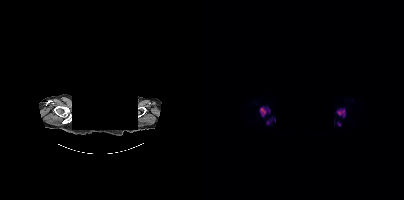
{"modality":"PSMA PET/CT","view":"axial","tracer":"[18F]PSMA-1007","image_size":[404,200],"boxes_on":"pet_panel","coord_format":"x0,y0,x1,y1","deidentification":"rectangular block over head set to black","lesion_bboxes":[[259,106,270,117],[337,108,345,117],[266,117,272,124],[337,122,340,126],[274,118,275,122]]}